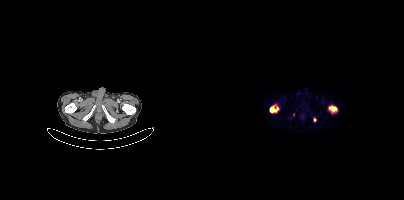
Coordinates are pixels of the whole 404×200 image, on the PET (right) panel. (showing 3 of 4 foci) PSMA-avid tumor lesion bounding boxes (x0, y0)-(x1, y1): (329, 106)-(337, 111); (270, 106)-(278, 112). Small PSMA-avid focus (2 to 4 PET voxels across) near (center x, center y): (314, 119).